Left: CT. Right: PSMA PET, same axial level, 18F-PSMA tracer. Slice 176 of 462.
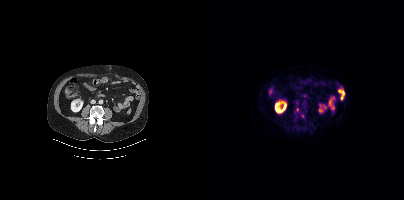
Coordinates are pixels of the whole 404×200 image, on the PET (right) panel. (showing 1 of 2 foci) Small PSMA-avid focus (2 to 4 PET voxels across) near (center x, center y): (297, 109).